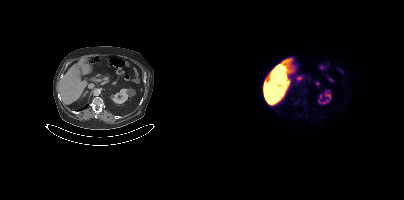
Findings: No tumor lesions annotated on this slice.
- Left: CT. Right: PSMA PET, same axial level, [18F]PSMA-1007 tracer
- PET matrix 200×200, 4.1 mm in-plane voxel size